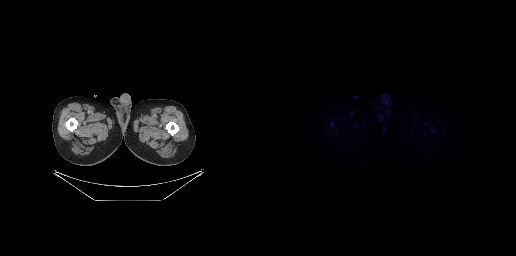
- Two-panel axial: CT | PSMA PET, [18F]PSMA-1007 tracer
- slice position z = -857 mm
- PET matrix 256×256, 2.7 mm in-plane voxel size
Findings: Negative for PSMA-avid disease on this slice.